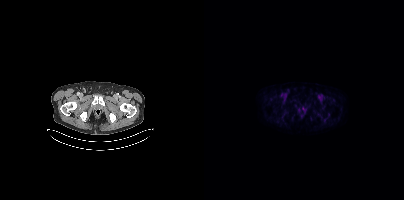
No tumor lesions annotated on this slice. Paired axial CT (left) and PSMA PET (right), [18F]PSMA-1007 tracer. Slice position z = -768 mm. PET matrix 200×200, 4.1 mm in-plane voxel size.